- Paired axial CT (left) and PSMA PET (right), 18F-PSMA tracer
- acquired on Siemens Biograph mCT Flow 20
- slice position z = -830 mm
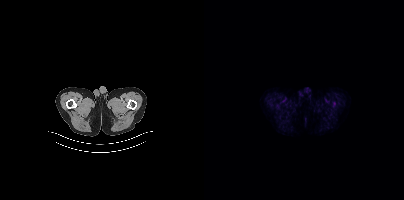
Findings: This slice has no annotated PSMA-avid lesion.